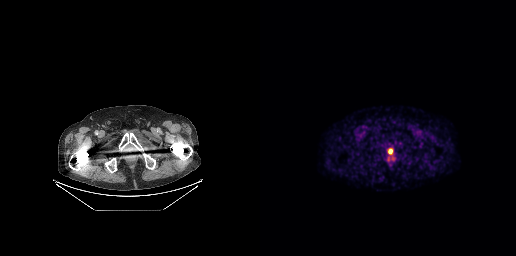
Coordinates are pixels of the whole 516×256 image, on the PET (right) panel. PSMA-avid tumor lesion bounding box (x0,y0,x1,y1): [388,148,392,154]. Left: CT. Right: PSMA PET, same axial level, 18F tracer. Slice position z = -724 mm.